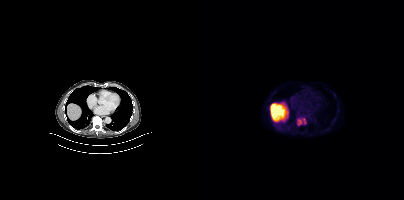
Coordinates are pixels of the whole 404×200 image, on the PET (right) panel. PSMA-avid tumor lesion bounding box (x0, y0)-(x1, y1): (297, 118)-(306, 125).